Paired axial CT (left) and PSMA PET (right), 18F tracer. Acquired on Siemens Biograph mCT Flow 20. Slice position z = -544 mm.
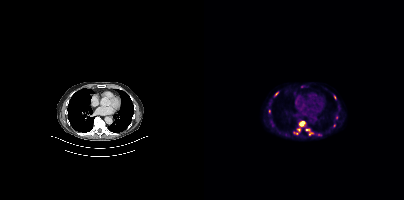
Coordinates are pixels of the whole 404×200 image, on the PET (right) panel. PSMA-avid tumor lesion bounding boxes (partial; 4 more foci not listed):
| # | x0 | y0 | x1 | y1 |
|---|---|---|---|---|
| 1 | 299 | 121 | 305 | 126 |
Small PSMA-avid foci (2 to 4 PET voxels across) near (center x, center y): (307, 129); (298, 130); (334, 96); (310, 133); (276, 93); (296, 133).